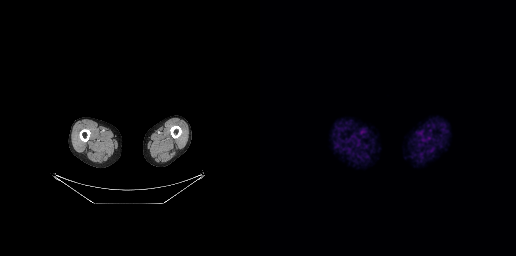
Negative for PSMA-avid disease on this slice.